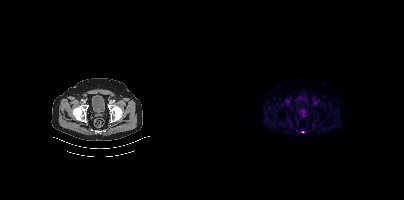
Coordinates are pixels of the whole 404×200 image, on the PET (right) panel. Small PSMA-avid focus (2 to 4 PET voxels across) near (center x, center y): (302, 131). Two-panel axial: CT | PSMA PET, 18F-PSMA tracer. Slice 63 of 381.